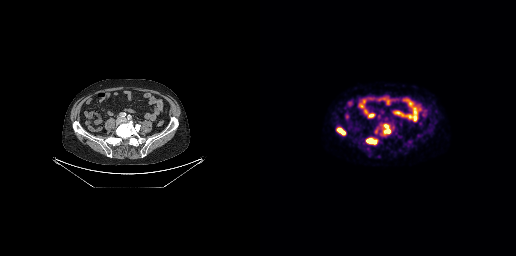
{"modality":"PSMA PET/CT","view":"axial","tracer":"18F","image_size":[516,256],"boxes_on":"pet_panel","coord_format":"x0,y0,x1,y1","partial":true,"lesion_bboxes":[[383,124,391,135],[366,137,377,144],[336,127,345,135]]}